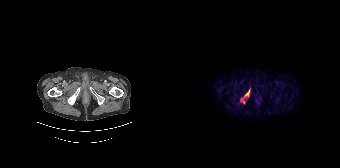
Findings: Coordinates are pixels of the whole 340×168 image, on the PET (right) panel. PSMA-avid tumor lesion bounding box (x0,y0,x1,y1): [241,88,250,103].
Technique: Paired axial CT (left) and PSMA PET (right), [68Ga]Ga-PSMA-11 tracer. acquired on Siemens Biograph 64-4R TruePoint. slice 43 of 195.